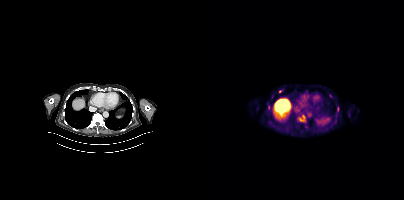
Two-panel axial: CT | PSMA PET, 18F-PSMA tracer. Acquired on Siemens Biograph mCT Flow 20. Slice position z = -599 mm. Coordinates are pixels of the whole 404×200 image, on the PET (right) panel. (showing 1 of 2 foci) Small PSMA-avid focus (2 to 4 PET voxels across) near (center x, center y): (280, 91).